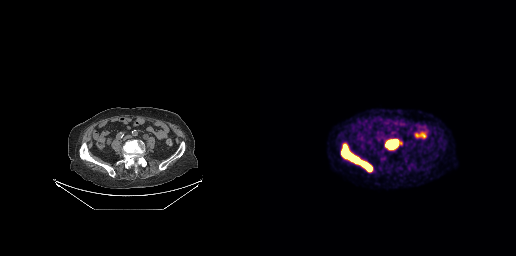
Technique: Paired axial CT (left) and PSMA PET (right), 18F tracer. slice position z = -516 mm.
Findings: Coordinates are pixels of the whole 516×256 image, on the PET (right) panel. (showing 2 of 3 foci) PSMA-avid tumor lesion bounding boxes (x1, y1, x2, y2): x1=341 y1=143 x2=372 y2=171 / x1=385 y1=139 x2=399 y2=150.